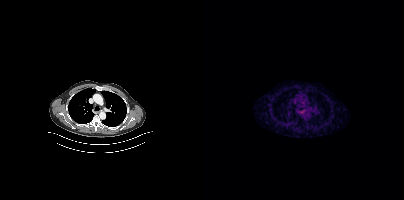
Findings: No tumor lesions annotated on this slice.
- Two-panel axial: CT | PSMA PET, [68Ga]Ga-PSMA-11 tracer
- acquired on Siemens Biograph mCT Flow 20
- slice 269 of 373